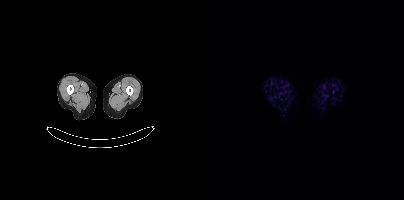
No PSMA-avid tumor lesions on this slice. Two-panel axial: CT | PSMA PET, 18F-PSMA tracer. Acquired on Siemens Biograph mCT Flow 20. PET matrix 200×200, 4.1 mm in-plane voxel size.